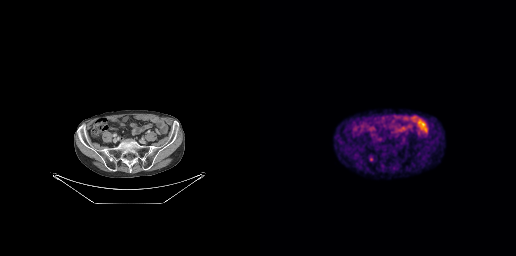
- Two-panel axial: CT | PSMA PET, [18F]PSMA-1007 tracer
- PET matrix 256×256, 2.7 mm in-plane voxel size
Findings: Coordinates are pixels of the whole 516×256 image, on the PET (right) panel. PSMA-avid tumor lesion bounding box (x0, y0)-(x1, y1): (369, 156)-(373, 161).